modality: PSMA PET/CT | tracer: [18F]PSMA-1007 | view: axial | PET matrix: 200×200
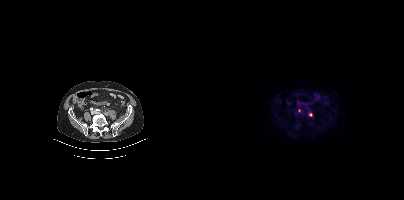
Coordinates are pixels of the whole 404×200 image, on the PET (right) panel. Small PSMA-avid foci (2 to 4 PET voxels across) near (center x, center y): (310, 114) | (299, 111).